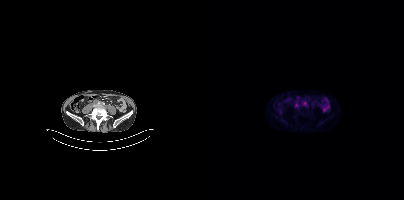
{"modality":"PSMA PET/CT","view":"axial","tracer":"[18F]PSMA-1007","image_size":[404,200],"boxes_on":"pet_panel","coord_format":"x0,y0,x1,y1","lesion_bboxes":[],"small_foci_centers":[[296,105],[304,103]]}